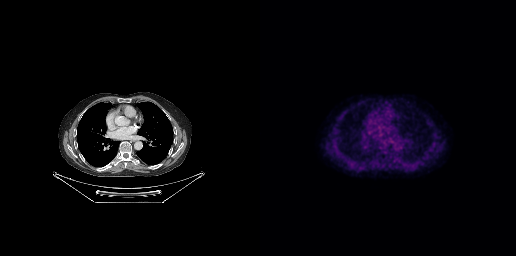
modality: PSMA PET/CT | tracer: [18F]PSMA-1007 | view: axial | PET matrix: 256×256
No tumor lesions annotated on this slice.